Left: CT. Right: PSMA PET, same axial level, [18F]PSMA-1007 tracer. Acquired on Siemens Biograph mCT Flow 20. Slice 69 of 431. PET matrix 200×200, 4.1 mm in-plane voxel size.
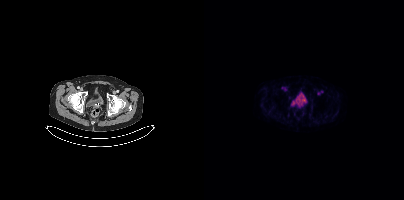
No tumor lesions annotated on this slice.